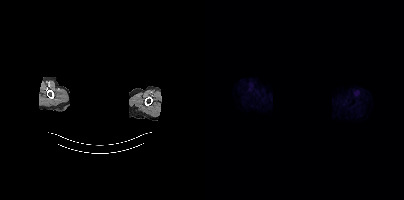
modality: PSMA PET/CT | tracer: [18F]PSMA-1007 | view: axial | deidentification: facial region redacted
This slice has no annotated PSMA-avid lesion.